Two-panel axial: CT | PSMA PET, [18F]PSMA-1007 tracer. Acquired on Siemens Biograph mCT Flow 20. Slice 270 of 423. PET matrix 200×200, 4.1 mm in-plane voxel size.
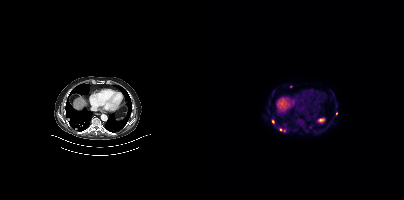
Coordinates are pixels of the whole 404×200 image, on the PET (right) panel. PSMA-avid tumor lesion bounding boxes:
| # | x0 | y0 | x1 | y1 |
|---|---|---|---|---|
| 1 | 279 | 128 | 285 | 132 |
Small PSMA-avid foci (2 to 4 PET voxels across) near (center x, center y): (273, 121); (290, 86); (336, 113).